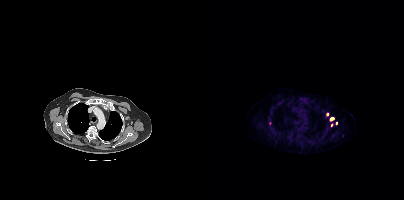
Left: CT. Right: PSMA PET, same axial level, 18F-PSMA tracer. PET matrix 200×200, 4.1 mm in-plane voxel size. Coordinates are pixels of the whole 404×200 image, on the PET (right) panel. Small PSMA-avid foci (2 to 4 PET voxels across) near (center x, center y): (331, 119) / (331, 125) / (336, 123) / (327, 113).